- Paired axial CT (left) and PSMA PET (right), 18F-PSMA tracer
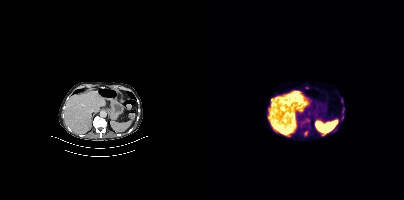
Findings: Coordinates are pixels of the whole 404×200 image, on the PET (right) panel. (showing 2 of 3 foci) PSMA-avid tumor lesion bounding box (x0,y0,x1,y1): [342,108,344,112]. Small PSMA-avid focus (2 to 4 PET voxels across) near (center x, center y): (306, 133).